- Two-panel axial: CT | PSMA PET, 18F-PSMA tracer
- acquired on Siemens Biograph mCT Flow 20
- slice 422 of 450
- an anonymization step blacked out a rectangle over the head in this scan
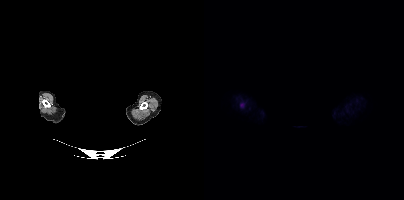
Findings: Coordinates are pixels of the whole 404×200 image, on the PET (right) panel. PSMA-avid tumor lesion bounding box (x0,y0,x1,y1): [240,102,244,107].